Two-panel axial: CT | PSMA PET, [18F]PSMA-1007 tracer. Slice position z = -1177 mm. PET matrix 200×200, 4.1 mm in-plane voxel size.
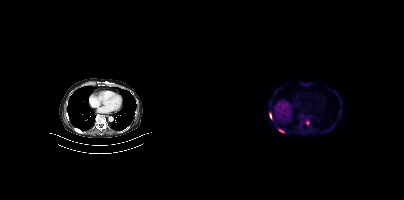
Coordinates are pixels of the whole 404×200 image, on the PET (right) panel. PSMA-avid tumor lesion bounding boxes:
| # | x0 | y0 | x1 | y1 |
|---|---|---|---|---|
| 1 | 278 | 129 | 284 | 133 |
| 2 | 270 | 113 | 271 | 118 |
Small PSMA-avid focus (2 to 4 PET voxels across) near (center x, center y): (307, 122).